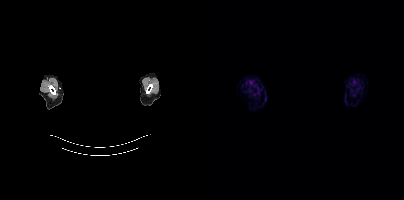
An anonymization step blacked out a rectangle over the head in this scan.
No PSMA-avid tumor lesions on this slice.